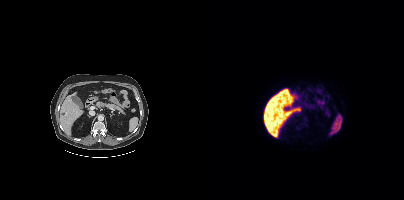
This slice has no annotated PSMA-avid lesion. Two-panel axial: CT | PSMA PET, 18F-PSMA tracer. Acquired on Siemens Biograph mCT Flow 20.